- Left: CT. Right: PSMA PET, same axial level, 18F tracer
- slice position z = -1075 mm
- PET matrix 200×200, 4.1 mm in-plane voxel size
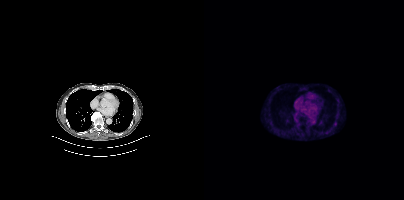
Findings: Coordinates are pixels of the whole 404×200 image, on the PET (right) panel. Small PSMA-avid focus (2 to 4 PET voxels across) near (center x, center y): (335, 124).